A rectangle over the head was blacked out to remove identifiable facial features. Two-panel axial: CT | PSMA PET, [18F]PSMA-1007 tracer. PET matrix 200×200, 4.1 mm in-plane voxel size.
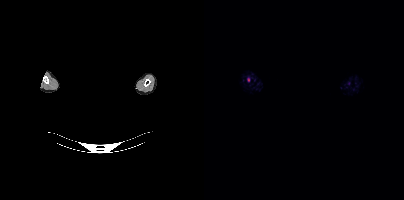
No PSMA-avid tumor lesions on this slice.